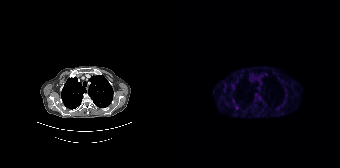
Paired axial CT (left) and PSMA PET (right), [68Ga]Ga-PSMA-11 tracer. Acquired on Siemens Biograph 64-4R TruePoint. Slice 152 of 195. PET matrix 168×168, 4.1 mm in-plane voxel size. Coordinates are pixels of the whole 340×168 image, on the PET (right) panel. Small PSMA-avid focus (2 to 4 PET voxels across) near (center x, center y): (236, 107).